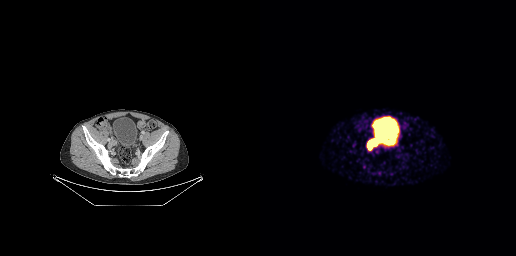
{"modality":"PSMA PET/CT","view":"axial","tracer":"68Ga-PSMA","image_size":[516,256],"boxes_on":"pet_panel","coord_format":"x0,y0,x1,y1","lesion_bboxes":[[367,139,377,149]]}